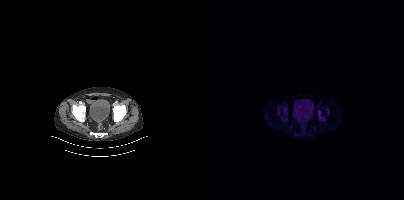
- Paired axial CT (left) and PSMA PET (right), [18F]PSMA-1007 tracer
- PET matrix 200×200, 4.1 mm in-plane voxel size
Findings: Coordinates are pixels of the whole 404×200 image, on the PET (right) panel. (showing 4 of 7 foci) PSMA-avid tumor lesion bounding boxes (x1, y1, x2, y2): x1=318 y1=110 x2=325 y2=120 / x1=326 y1=108 x2=329 y2=114 / x1=284 y1=108 x2=286 y2=112 / x1=278 y1=110 x2=279 y2=114.